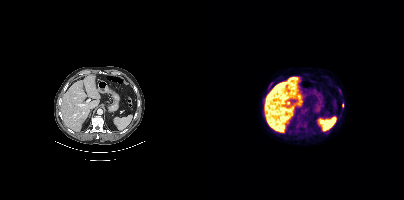
Coordinates are pixels of the whole 404×200 image, on the PET (right) panel. Small PSMA-avid foci (2 to 4 PET voxels across) near (center x, center y): (270, 85); (342, 105).
modality: PSMA PET/CT | tracer: 18F-PSMA | view: axial